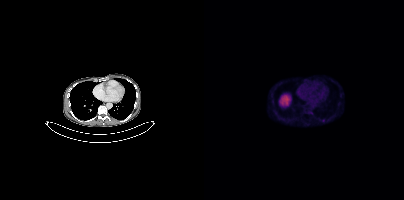
{"modality":"PSMA PET/CT","view":"axial","tracer":"[18F]PSMA-1007","image_size":[404,200],"boxes_on":"pet_panel","coord_format":"x0,y0,x1,y1","lesion_bboxes":[],"small_foci_centers":[[322,120]]}